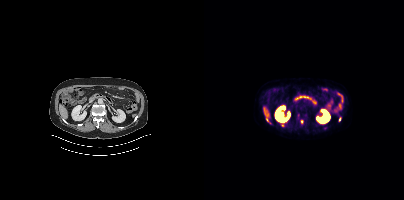
{"modality":"PSMA PET/CT","view":"axial","tracer":"18F","image_size":[404,200],"boxes_on":"pet_panel","coord_format":"x0,y0,x1,y1","partial":true,"lesion_bboxes":[],"small_foci_centers":[[267,119],[339,119]]}